Technique: Left: CT. Right: PSMA PET, same axial level, [18F]PSMA-1007 tracer. acquired on GE Discovery 690. PET matrix 256×256, 2.7 mm in-plane voxel size.
Note: Facial anatomy redacted by setting a rectangular region of the head to black.
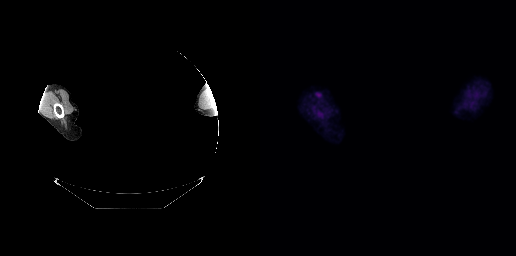
Findings: This slice has no annotated PSMA-avid lesion.